modality: PSMA PET/CT | tracer: [18F]PSMA-1007 | view: axial | PET matrix: 200×200
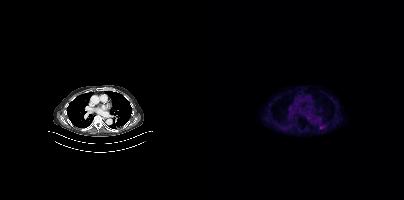
Coordinates are pixels of the whole 404×200 image, on the PET (right) panel. Small PSMA-avid focus (2 to 4 PET voxels across) near (center x, center y): (321, 127).